modality: PSMA PET/CT | tracer: [18F]PSMA-1007 | view: axial | PET matrix: 200×200
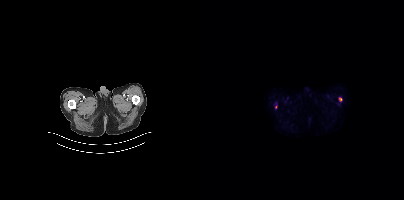
Coordinates are pixels of the whole 404×200 image, on the PET (right) panel. Small PSMA-avid foci (2 to 4 PET voxels across) near (center x, center y): (340, 99); (275, 107).